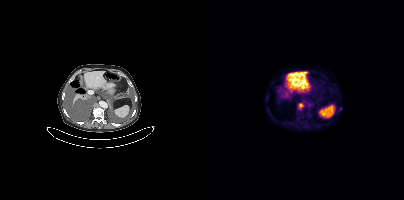
Findings: Coordinates are pixels of the whole 404×200 image, on the PET (right) panel. (showing 1 of 2 foci) PSMA-avid tumor lesion bounding box (x0, y0)-(x1, y1): (298, 103)-(303, 108).
- Paired axial CT (left) and PSMA PET (right), 18F tracer
- slice 213 of 381
- PET matrix 200×200, 4.1 mm in-plane voxel size